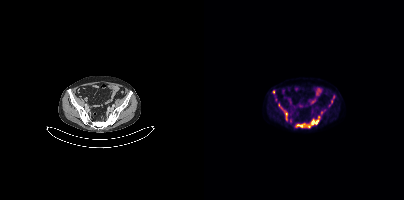
{"modality":"PSMA PET/CT","view":"axial","tracer":"18F","image_size":[404,200],"boxes_on":"pet_panel","coord_format":"x0,y0,x1,y1","partial":true,"lesion_bboxes":[[296,116,319,127],[284,110,287,119]],"small_foci_centers":[[273,91],[331,101],[333,96],[281,108]]}